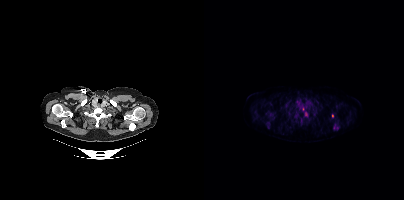
{"modality":"PSMA PET/CT","view":"axial","tracer":"[18F]PSMA-1007","image_size":[404,200],"boxes_on":"pet_panel","coord_format":"x0,y0,x1,y1","partial":true,"lesion_bboxes":[[333,124,339,130],[305,112,309,116],[293,114,298,117],[266,123,270,127]],"small_foci_centers":[[301,122],[270,114],[266,113],[303,109],[332,115]]}